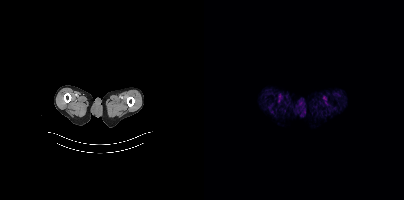
Findings: No PSMA-avid tumor lesions on this slice.
Technique: Paired axial CT (left) and PSMA PET (right), 18F tracer. acquired on Siemens Biograph mCT Flow 20. slice position z = -1084 mm. PET matrix 200×200, 4.1 mm in-plane voxel size.